- Paired axial CT (left) and PSMA PET (right), 18F tracer
- acquired on Siemens Biograph mCT Flow 20
- PET matrix 200×200, 4.1 mm in-plane voxel size
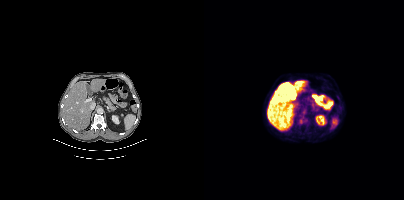
Findings: Coordinates are pixels of the whole 404×200 image, on the PET (right) panel. Small PSMA-avid focus (2 to 4 PET voxels across) near (center x, center y): (300, 120).